Paired axial CT (left) and PSMA PET (right), [18F]PSMA-1007 tracer. Slice position z = -754 mm. PET matrix 200×200, 4.1 mm in-plane voxel size.
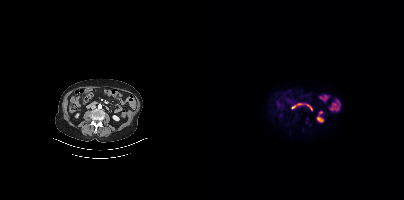
No PSMA-avid tumor lesions on this slice.